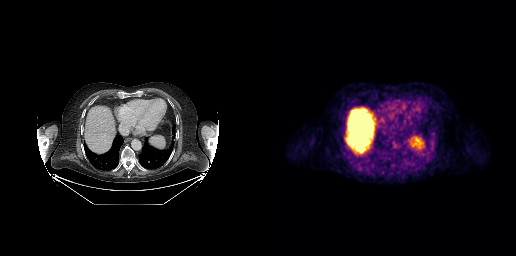
Technique: Paired axial CT (left) and PSMA PET (right), [18F]PSMA-1007 tracer.
Findings: This slice has no annotated PSMA-avid lesion.